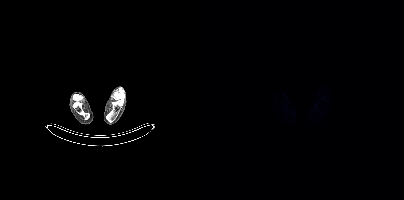
modality: PSMA PET/CT | tracer: [18F]PSMA-1007 | view: axial
No PSMA-avid tumor lesions on this slice.